Paired axial CT (left) and PSMA PET (right), 18F tracer. Acquired on Siemens Biograph mCT Flow 20.
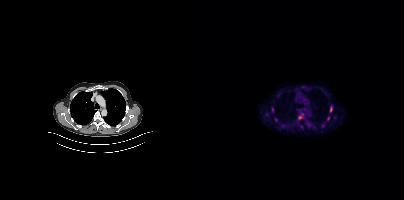
Coordinates are pixels of the whole 404×200 image, on the PET (right) panel. (showing 9 of 10 foci) PSMA-avid tumor lesion bounding boxes (x0,y0,x1,y1): [329,105,332,113] [307,120,311,127] [327,116,329,120] [272,107,273,111]. Small PSMA-avid foci (2 to 4 PET voxels across) near (center x, center y): (322, 125) (276, 119) (314, 126) (267, 114) (334, 117).